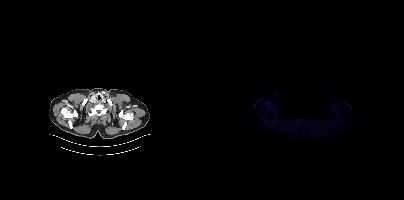
This slice has no annotated PSMA-avid lesion.
A black rectangle in this scan is a privacy mask, not anatomy.